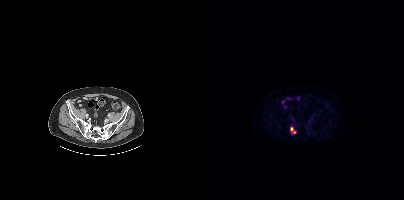
Coordinates are pixels of the whole 404×200 image, on the PET (right) panel. PSMA-avid tumor lesion bounding box (x0,y0,x1,y1): [290,127,295,133].